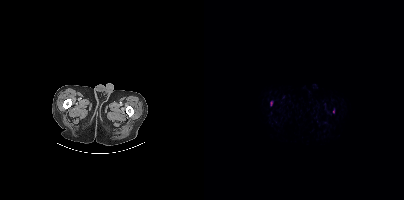
Coordinates are pixels of the whole 404×200 image, on the PET (right) panel. PSMA-avid tumor lesion bounding boxes:
| # | x0 | y0 | x1 | y1 |
|---|---|---|---|---|
| 1 | 270 | 101 | 272 | 105 |
| 2 | 333 | 109 | 334 | 113 |
Left: CT. Right: PSMA PET, same axial level, [18F]PSMA-1007 tracer. Acquired on Siemens Biograph mCT Flow 20. PET matrix 200×200, 4.1 mm in-plane voxel size.